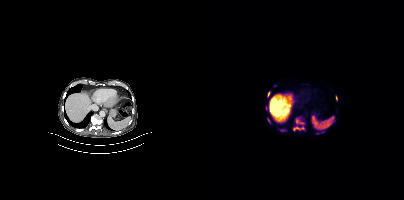
{"image_size":[404,200],"boxes_on":"pet_panel","coord_format":"x0,y0,x1,y1","partial":true,"lesion_bboxes":[[293,117,304,130],[267,92,269,96],[336,96,337,100],[268,119,270,123]],"small_foci_centers":[[281,130],[266,107]],"modality":"PSMA PET/CT","view":"axial","tracer":"[18F]PSMA-1007"}